- Two-panel axial: CT | PSMA PET, 18F-PSMA tracer
- acquired on Siemens Biograph mCT Flow 20
- slice position z = -954 mm
- PET matrix 200×200, 4.1 mm in-plane voxel size
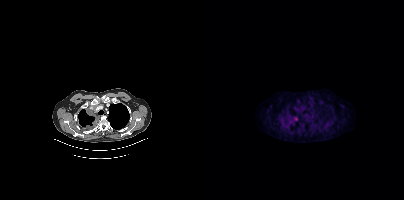
Findings: Coordinates are pixels of the whole 404×200 image, on the PET (right) panel. PSMA-avid tumor lesion bounding box (x0,y0,x1,y1): [293,117,297,121]. Small PSMA-avid focus (2 to 4 PET voxels across) near (center x, center y): (292, 124).